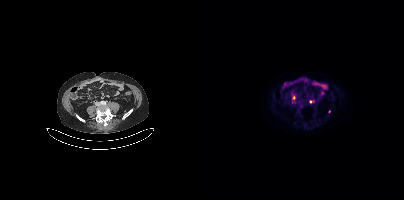
Two-panel axial: CT | PSMA PET, 18F tracer. PET matrix 200×200, 4.1 mm in-plane voxel size. Coordinates are pixels of the whole 404×200 image, on the PET (right) panel. Small PSMA-avid foci (2 to 4 PET voxels across) near (center x, center y): (293, 97) / (310, 101) / (329, 111).